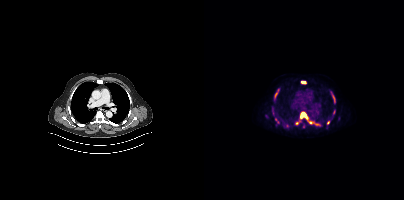
Coordinates are pixels of the whole 404×200 image, on the PET (right) panel. PSMA-avid tumor lesion bounding boxes (partial; 1 more focus not listed):
| # | x0 | y0 | x1 | y1 |
|---|---|---|---|---|
| 1 | 300 | 112 | 307 | 118 |
| 2 | 331 | 92 | 335 | 101 |
| 3 | 274 | 91 | 278 | 98 |
| 4 | 301 | 81 | 305 | 83 |
| 5 | 275 | 119 | 279 | 123 |
Small PSMA-avid foci (2 to 4 PET voxels across) near (center x, center y): (328, 122); (310, 122); (334, 111); (303, 126); (296, 122).
Two-panel axial: CT | PSMA PET, 18F tracer. Slice 297 of 429.